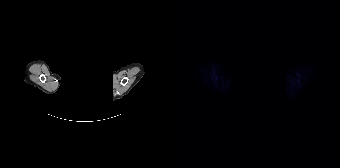
Technique: Paired axial CT (left) and PSMA PET (right), 18F-PSMA tracer. PET matrix 168×168, 4.1 mm in-plane voxel size.
Note: The face region was removed for patient privacy by blanking a rectangle over the head.
Findings: No PSMA-avid tumor lesions on this slice.